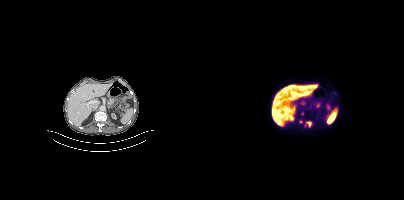
Technique: Paired axial CT (left) and PSMA PET (right), [18F]PSMA-1007 tracer. acquired on Siemens Biograph mCT Flow 20. slice 187 of 405.
Findings: Coordinates are pixels of the whole 404×200 image, on the PET (right) panel. PSMA-avid tumor lesion bounding box (x0,y0,x1,y1): [307,121,311,126]. Small PSMA-avid foci (2 to 4 PET voxels across) near (center x, center y): (302, 113), (300, 121).